- Left: CT. Right: PSMA PET, same axial level, 18F tracer
- slice position z = -496 mm
- PET matrix 200×200, 4.1 mm in-plane voxel size
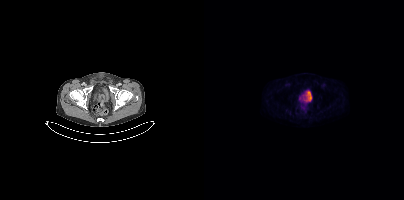
Findings: This slice has no annotated PSMA-avid lesion.